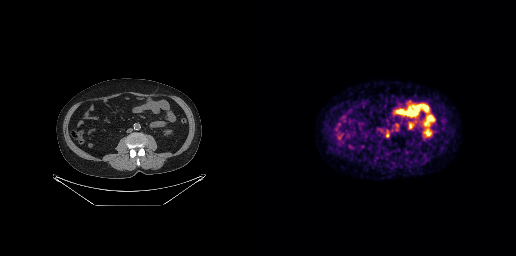
Left: CT. Right: PSMA PET, same axial level, [18F]PSMA-1007 tracer. Slice 114 of 263. PET matrix 256×256, 2.7 mm in-plane voxel size. Coordinates are pixels of the whole 516×256 image, on the PET (right) panel. Small PSMA-avid focus (2 to 4 PET voxels across) near (center x, center y): (387, 135).